modality: PSMA PET/CT | tracer: [18F]PSMA-1007 | view: axial
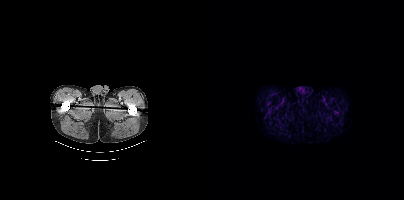
No tumor lesions annotated on this slice.